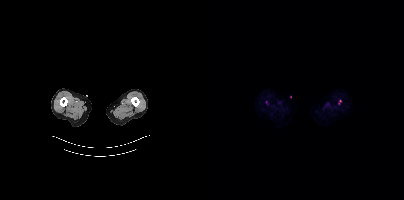
- Paired axial CT (left) and PSMA PET (right), [18F]PSMA-1007 tracer
- PET matrix 200×200, 4.1 mm in-plane voxel size
Findings: Coordinates are pixels of the whole 404×200 image, on the PET (right) panel. (showing 1 of 2 foci) Small PSMA-avid focus (2 to 4 PET voxels across) near (center x, center y): (340, 100).